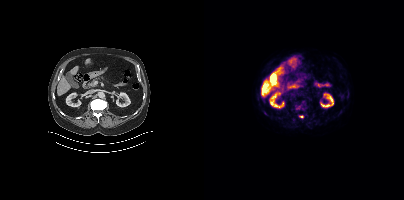
{"image_size":[404,200],"boxes_on":"pet_panel","coord_format":"x0,y0,x1,y1","lesion_bboxes":[[299,115,303,117]],"modality":"PSMA PET/CT","view":"axial","tracer":"[18F]PSMA-1007"}